Paired axial CT (left) and PSMA PET (right), [18F]PSMA-1007 tracer. Acquired on Siemens Biograph mCT Flow 20. Slice position z = -940 mm.
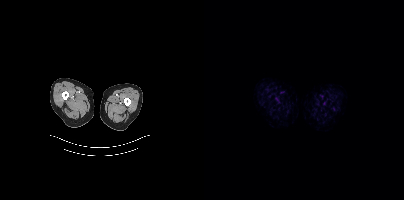
Negative for PSMA-avid disease on this slice.